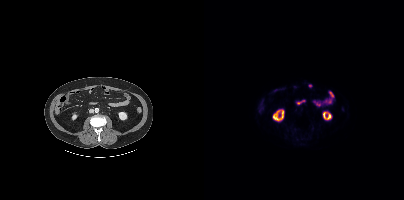
{"modality":"PSMA PET/CT","view":"axial","tracer":"18F-PSMA","image_size":[404,200],"boxes_on":"pet_panel","coord_format":"x0,y0,x1,y1","psma_avid_lesions":false}